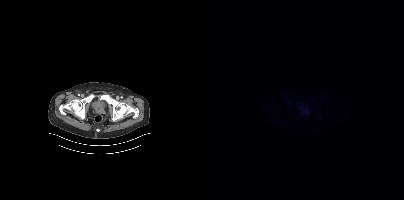
Two-panel axial: CT | PSMA PET, 18F tracer. PET matrix 200×200, 4.1 mm in-plane voxel size. No tumor lesions annotated on this slice.